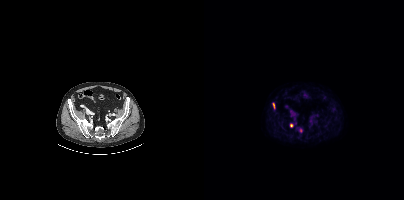
Two-panel axial: CT | PSMA PET, [18F]PSMA-1007 tracer. Acquired on Siemens Biograph mCT Flow 20. Slice position z = -916 mm. PET matrix 200×200, 4.1 mm in-plane voxel size. Coordinates are pixels of the whole 404×200 image, on the PET (right) panel. PSMA-avid tumor lesion bounding boxes (x0,y0,x1,y1): [290,123,293,127], [273,103,274,108]. Small PSMA-avid focus (2 to 4 PET voxels across) near (center x, center y): (300, 130).